Left: CT. Right: PSMA PET, same axial level, [68Ga]Ga-PSMA-11 tracer. Facial anatomy redacted by setting a rectangular region of the head to black.
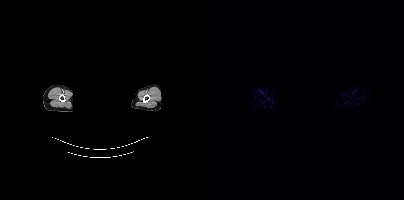
This slice has no annotated PSMA-avid lesion.